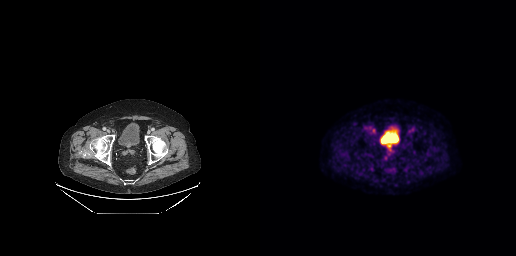
- Left: CT. Right: PSMA PET, same axial level, 18F-PSMA tracer
- acquired on GE Discovery 690
- slice 95 of 299
- PET matrix 256×256, 2.7 mm in-plane voxel size
Findings: Coordinates are pixels of the whole 516×256 image, on the PET (right) panel. PSMA-avid tumor lesion bounding box (x1, y1, x2, y2): x1=371 y1=130 x2=375 y2=133. Small PSMA-avid foci (2 to 4 PET voxels across) near (center x, center y): (385, 157); (389, 145).